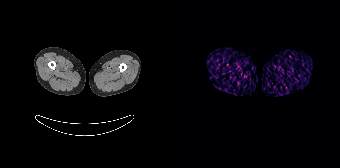
{"image_size":[340,168],"boxes_on":"pet_panel","coord_format":"x0,y0,x1,y1","psma_avid_lesions":false,"modality":"PSMA PET/CT","view":"axial","tracer":"68Ga-PSMA"}